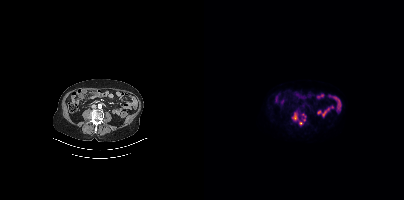
Coordinates are pixels of the whole 404×200 image, on the PET (right) panel. (showing 1 of 2 foci) PSMA-avid tumor lesion bounding box (x1, y1, x2, y2): x1=292 y1=112 x2=306 y2=125.